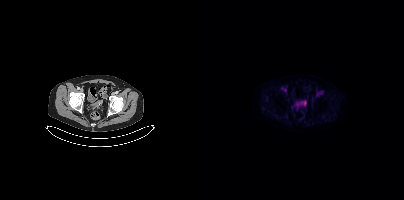
{"image_size":[404,200],"boxes_on":"pet_panel","coord_format":"x0,y0,x1,y1","lesion_bboxes":[[303,100,306,105]],"modality":"PSMA PET/CT","view":"axial","tracer":"18F"}